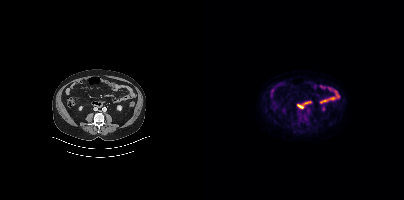
This slice has no annotated PSMA-avid lesion. Left: CT. Right: PSMA PET, same axial level, 18F-PSMA tracer. Acquired on Siemens Biograph mCT Flow 20. PET matrix 200×200, 4.1 mm in-plane voxel size.